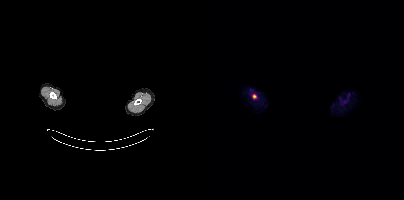
de-identification: facial region redacted | modality: PSMA PET/CT | tracer: 18F-PSMA | view: axial | PET matrix: 200×200
Coordinates are pixels of the whole 404×200 image, on the PET (right) panel. Small PSMA-avid focus (2 to 4 PET voxels across) near (center x, center y): (254, 96).